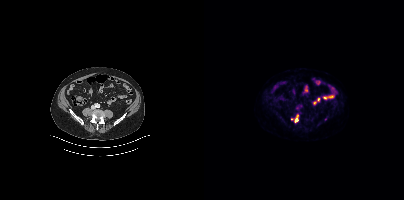
modality: PSMA PET/CT | tracer: [18F]PSMA-1007 | view: axial | PET matrix: 200×200
Coordinates are pixels of the whole 404×200 image, on the PET (right) panel. (showing 2 of 3 foci) PSMA-avid tumor lesion bounding box (x1, y1, x2, y2): x1=295 y1=115 x2=298 y2=122. Small PSMA-avid focus (2 to 4 PET voxels across) near (center x, center y): (325, 119).